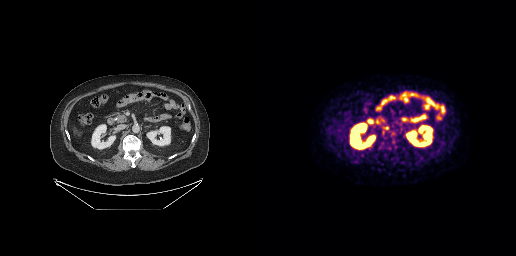
Findings: Coordinates are pixels of the whole 516×256 image, on the PET (right) panel. PSMA-avid tumor lesion bounding box (x1, y1, x2, y2): x1=385 y1=126 x2=389 y2=130.
Technique: Two-panel axial: CT | PSMA PET, 18F-PSMA tracer.